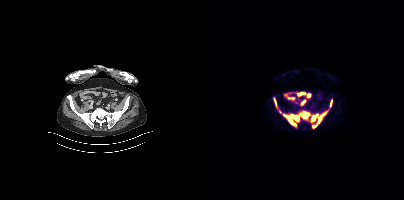
Coordinates are pixels of the whole 404×200 image, on the PET (right) panel. PSMA-avid tumor lesion bounding boxes (x1, y1, x2, y2): x1=283 y1=111 x2=310 y2=125 / x1=318 y1=111 x2=327 y2=123 / x1=311 y1=114 x2=317 y2=121 / x1=312 y1=125 x2=316 y2=128 / x1=274 y1=98 x2=276 y2=106 / x1=330 y1=99 x2=332 y2=106. Small PSMA-avid focus (2 to 4 PET voxels across) near (center x, center y): (280, 111). Paired axial CT (left) and PSMA PET (right), 18F-PSMA tracer. Acquired on Siemens Biograph mCT Flow 20. Slice 89 of 401.